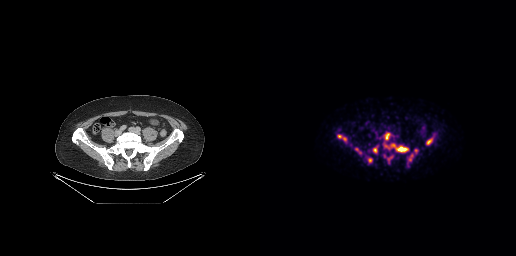
- Paired axial CT (left) and PSMA PET (right), [18F]PSMA-1007 tracer
- slice position z = -632 mm
Findings: Coordinates are pixels of the whole 516×256 image, on the PET (right) panel. (showing 10 of 11 foci) PSMA-avid tumor lesion bounding boxes (x0, y0)-(x1, y1): (384, 143)-(409, 152) | (425, 138)-(432, 145) | (384, 132)-(390, 140) | (337, 134)-(346, 141) | (355, 148)-(362, 154) | (366, 156)-(372, 162) | (372, 147)-(377, 152) | (409, 154)-(413, 160) | (414, 149)-(417, 153) | (388, 156)-(392, 160).